Left: CT. Right: PSMA PET, same axial level, 68Ga tracer. Acquired on Siemens Biograph mCT Flow 20. Slice position z = -1287 mm.
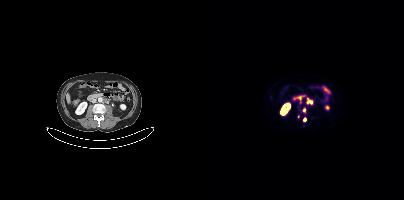
Coordinates are pixels of the whole 404×200 image, on the PET (right) panel. PSMA-avid tumor lesion bounding boxes (x0,y0,x1,y1): [307,101,312,103]; [299,98,301,103]. Small PSMA-avid foci (2 to 4 PET voxels across) near (center x, center y): (304, 110); (304, 120); (307, 98); (298, 116).